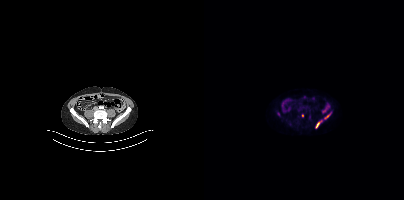
Paired axial CT (left) and PSMA PET (right), [18F]PSMA-1007 tracer. Coordinates are pixels of the whole 404×200 image, on the PET (right) panel. (showing 2 of 3 foci) PSMA-avid tumor lesion bounding boxes (x0, y0)-(x1, y1): (316, 120)-(322, 128) | (324, 114)-(329, 119).